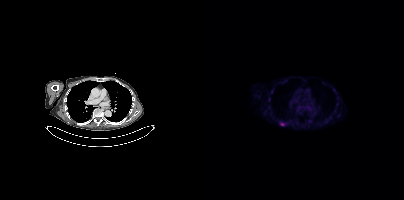
modality: PSMA PET/CT | tracer: 18F-PSMA | view: axial
Coordinates are pixels of the whole 404×200 image, on the PET (right) panel. (showing 1 of 3 foci) PSMA-avid tumor lesion bounding box (x0,y0,x1,y1): [280,123,284,125].